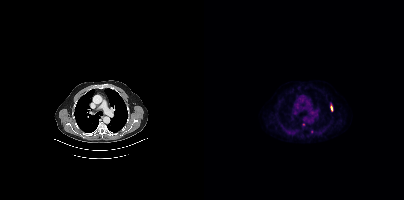
Coordinates are pixels of the whole 404×200 image, on the PET (right) panel. PSMA-avid tumor lesion bounding box (x0,y0,x1,y1): [330,105,332,111].